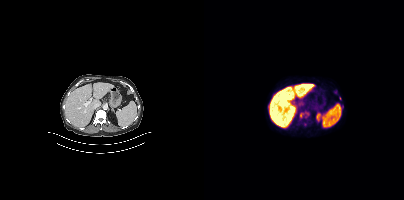
{"modality":"PSMA PET/CT","view":"axial","tracer":"18F-PSMA","image_size":[404,200],"boxes_on":"pet_panel","coord_format":"x0,y0,x1,y1","partial":true,"lesion_bboxes":[],"small_foci_centers":[[300,114],[307,113],[340,98]]}